- Left: CT. Right: PSMA PET, same axial level, 18F tracer
- acquired on Siemens Biograph mCT Flow 20
- PET matrix 200×200, 4.1 mm in-plane voxel size
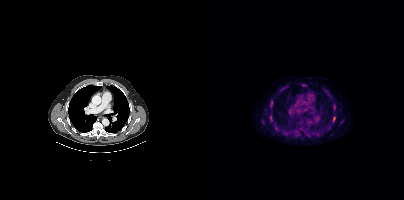
Findings: Coordinates are pixels of the whole 404×200 image, on the PET (right) panel. (showing 3 of 4 foci) PSMA-avid tumor lesion bounding box (x1, y1, x2, y2): x1=333 y1=117 x2=335 y2=121. Small PSMA-avid foci (2 to 4 PET voxels across) near (center x, center y): (271, 106); (271, 120).